modality: PSMA PET/CT | tracer: 18F-PSMA | view: axial
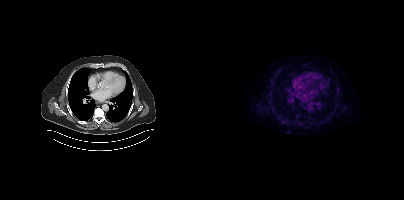
Coordinates are pixels of the whole 404×200 image, on the PET (right) panel. Small PSMA-avid foci (2 to 4 PET voxels across) near (center x, center y): (281, 121) / (270, 99).